Technique: Left: CT. Right: PSMA PET, same axial level, [18F]PSMA-1007 tracer. PET matrix 200×200, 4.1 mm in-plane voxel size.
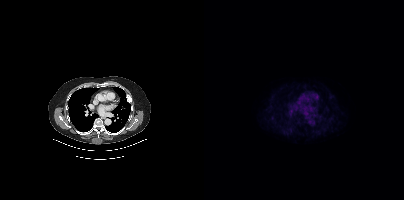
Findings: No PSMA-avid tumor lesions on this slice.